modality: PSMA PET/CT | tracer: 18F-PSMA | view: axial | PET matrix: 200×200
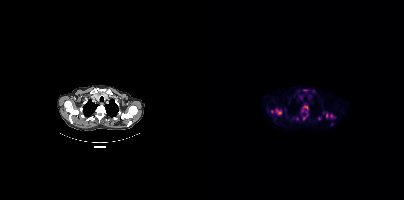
Coordinates are pixels of the whole 404×200 image, on the PET (right) panel. (showing 7 of 8 foci) PSMA-avid tumor lesion bounding boxes (x1, y1, x2, y2): x1=271 y1=108 x2=282 y2=115 | x1=303 y1=106 x2=308 y2=108 | x1=326 y1=113 x2=328 y2=117 | x1=303 y1=89 x2=307 y2=90. Small PSMA-avid foci (2 to 4 PET voxels across) near (center x, center y): (331, 115) | (319, 118) | (303, 118).